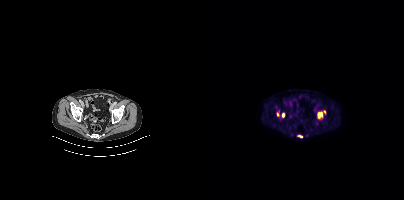
{"modality":"PSMA PET/CT","view":"axial","tracer":"18F","image_size":[404,200],"boxes_on":"pet_panel","coord_format":"x0,y0,x1,y1","lesion_bboxes":[[317,110,325,118],[282,113,284,117],[297,135,302,137]],"small_foci_centers":[[277,114]]}